Two-panel axial: CT | PSMA PET, 18F tracer. Acquired on GE Discovery 690. PET matrix 256×256, 2.7 mm in-plane voxel size.
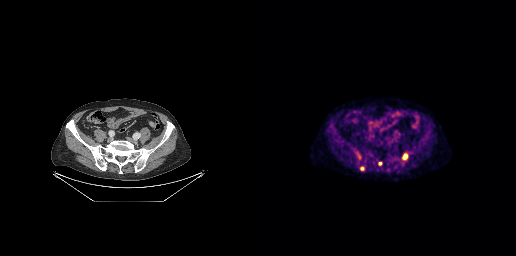
Coordinates are pixels of the whole 516×256 image, on the PET (right) panel. PSMA-avid tumor lesion bounding boxes:
| # | x0 | y0 | x1 | y1 |
|---|---|---|---|---|
| 1 | 402 | 153 | 407 | 159 |
Small PSMA-avid focus (2 to 4 PET voxels across) near (center x, center y): (380, 163).